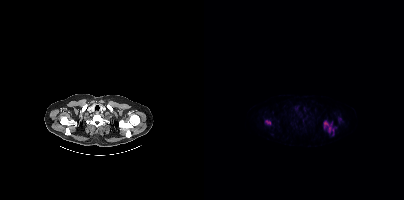
Left: CT. Right: PSMA PET, same axial level, 18F tracer. Slice position z = -408 mm.
Coordinates are pixels of the whole 404×200 image, on the PET (right) panel. PSMA-avid tumor lesion bounding boxes (partial; 2 more foci not listed):
| # | x0 | y0 | x1 | y1 |
|---|---|---|---|---|
| 1 | 324 | 121 | 333 | 134 |
| 2 | 266 | 121 | 270 | 123 |